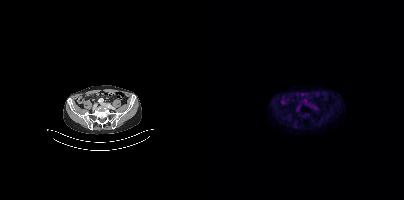
modality: PSMA PET/CT | tracer: 18F-PSMA | view: axial
Coordinates are pixels of the whole 404×200 image, on the PET (right) panel. Small PSMA-avid focus (2 to 4 PET voxels across) near (center x, center y): (295, 125).